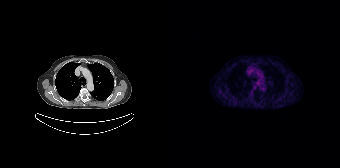
{"modality":"PSMA PET/CT","view":"axial","tracer":"68Ga","image_size":[340,168],"boxes_on":"pet_panel","coord_format":"x0,y0,x1,y1","psma_avid_lesions":false}